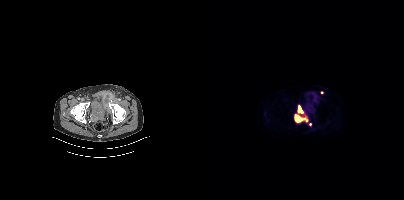
modality: PSMA PET/CT | tracer: [18F]PSMA-1007 | view: axial
Coordinates are pixels of the whole 404×200 image, on the PET (right) panel. (showing 2 of 3 foci) PSMA-avid tumor lesion bounding box (x0, y0)-(x1, y1): (294, 105)-(307, 122). Small PSMA-avid focus (2 to 4 PET voxels across) near (center x, center y): (322, 92).